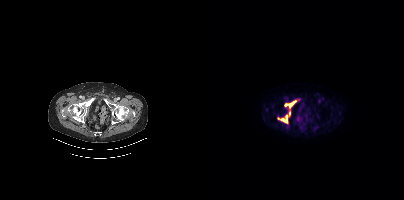
Coordinates are pixels of the whole 404×200 image, on the PET (right) panel. (showing 3 of 4 foci) PSMA-avid tumor lesion bounding boxes (x1, y1, x2, y2): x1=285 y1=101 x2=295 y2=107; x1=281 y1=115 x2=287 y2=122. Small PSMA-avid focus (2 to 4 PET voxels across) near (center x, center y): (289, 113).